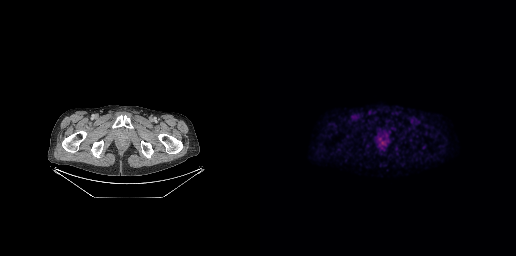
Coordinates are pixels of the whole 516×256 image, on the PET (right) panel. PSMA-avid tumor lesion bounding boxes:
| # | x0 | y0 | x1 | y1 |
|---|---|---|---|---|
| 1 | 379 | 136 | 385 | 144 |
Two-panel axial: CT | PSMA PET, [18F]PSMA-1007 tracer. PET matrix 256×256, 2.7 mm in-plane voxel size.